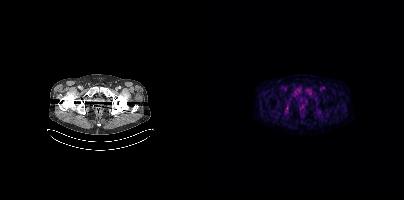
Left: CT. Right: PSMA PET, same axial level, [18F]PSMA-1007 tracer. Acquired on Siemens Biograph mCT Flow 20. PET matrix 200×200, 4.1 mm in-plane voxel size. Negative for PSMA-avid disease on this slice.